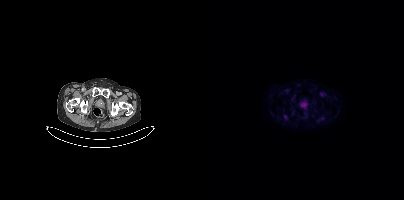
Technique: Paired axial CT (left) and PSMA PET (right), 18F tracer. acquired on Siemens Biograph mCT Flow 20. slice 57 of 391.
Findings: No PSMA-avid tumor lesions on this slice.